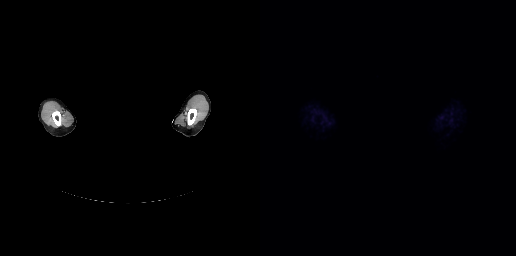
Negative for PSMA-avid disease on this slice.
Face de-identified by blanking a block of the head.